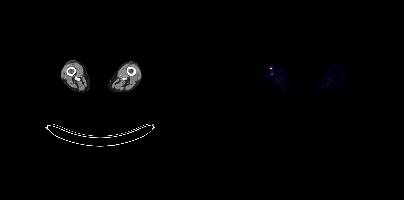
Paired axial CT (left) and PSMA PET (right), 18F-PSMA tracer. Acquired on Siemens Biograph mCT Flow 20. Coordinates are pixels of the whole 404×200 image, on the PET (right) panel. (showing 1 of 2 foci) Small PSMA-avid focus (2 to 4 PET voxels across) near (center x, center y): (271, 73).